Paired axial CT (left) and PSMA PET (right), [68Ga]Ga-PSMA-11 tracer.
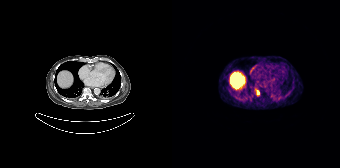
Coordinates are pixels of the whole 340×168 image, on the PET (right) panel. PSMA-avid tumor lesion bounding boxes:
| # | x0 | y0 | x1 | y1 |
|---|---|---|---|---|
| 1 | 256 | 90 | 259 | 94 |